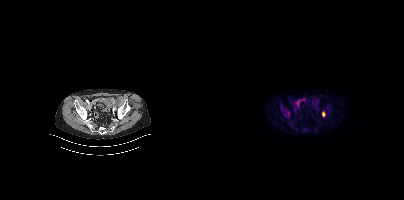
Technique: Paired axial CT (left) and PSMA PET (right), [18F]PSMA-1007 tracer. acquired on Siemens Biograph mCT Flow 20.
Findings: Coordinates are pixels of the whole 404×200 image, on the PET (right) panel. PSMA-avid tumor lesion bounding box (x0,y0,x1,y1): [322,112,324,116].